Left: CT. Right: PSMA PET, same axial level, 18F-PSMA tracer. Slice 167 of 427. PET matrix 200×200, 4.1 mm in-plane voxel size.
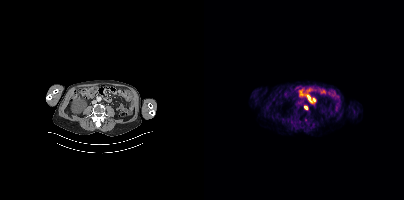
Coordinates are pixels of the whole 404×200 image, on the PET (right) panel. Small PSMA-avid focus (2 to 4 PET voxels across) near (center x, center y): (305, 107).